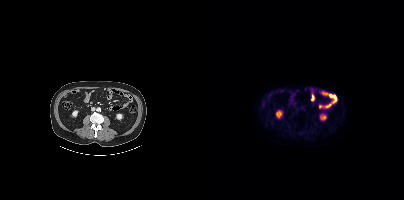
This slice has no annotated PSMA-avid lesion.